Left: CT. Right: PSMA PET, same axial level, 68Ga-PSMA tracer. Acquired on Siemens Biograph mCT Flow 20. Slice position z = 942 mm. Head region blanked for anonymization (face removed).
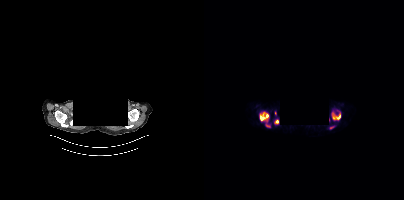
Coordinates are pixels of the whole 404×200 image, on the PET (right) panel. PSMA-avid tumor lesion bounding boxes (x1, y1, x2, y2): x1=332 y1=110 x2=340 y2=119; x1=260 y1=112 x2=268 y2=120; x1=266 y1=121 x2=270 y2=127; x1=330 y1=126 x2=334 y2=128. Small PSMA-avid foci (2 to 4 PET voxels across) near (center x, center y): (277, 121); (275, 113).